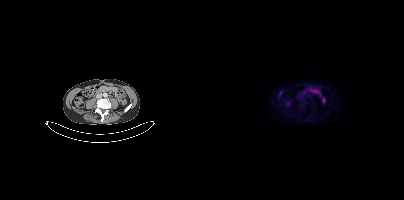
Negative for PSMA-avid disease on this slice. Paired axial CT (left) and PSMA PET (right), [18F]PSMA-1007 tracer. Slice 148 of 448. PET matrix 200×200, 4.1 mm in-plane voxel size.